Technique: Two-panel axial: CT | PSMA PET, [68Ga]Ga-PSMA-11 tracer. slice 283 of 373. PET matrix 200×200, 4.1 mm in-plane voxel size.
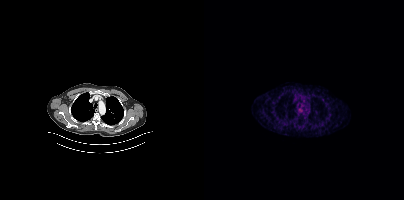
Findings: Negative for PSMA-avid disease on this slice.